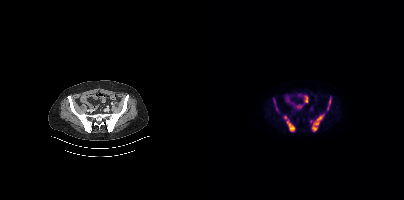
{"modality":"PSMA PET/CT","view":"axial","tracer":"18F","image_size":[404,200],"boxes_on":"pet_panel","coord_format":"x0,y0,x1,y1","partial":true,"lesion_bboxes":[[312,115,323,131],[285,118,295,131],[329,98,330,104]],"small_foci_centers":[[327,108],[310,121]]}